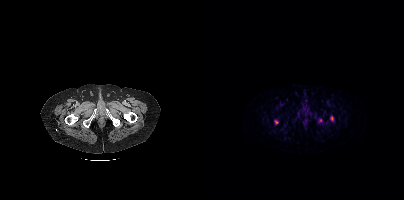
modality: PSMA PET/CT | tracer: [68Ga]Ga-PSMA-11 | view: axial
Coordinates are pixels of the whole 404×200 image, on the PET (right) panel. Small PSMA-avid focus (2 to 4 PET voxels across) near (center x, center y): (276, 122).